Technique: Two-panel axial: CT | PSMA PET, 68Ga-PSMA tracer. PET matrix 168×168, 4.1 mm in-plane voxel size.
Note: A block of pixels was blacked out before release to protect privacy.
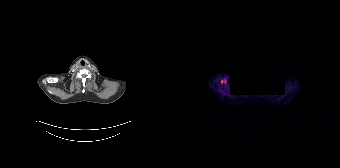
Findings: Coordinates are pixels of the whole 340×168 image, on the PET (right) panel. PSMA-avid tumor lesion bounding box (x0, y0)-(x1, y1): (221, 80)-(226, 83).